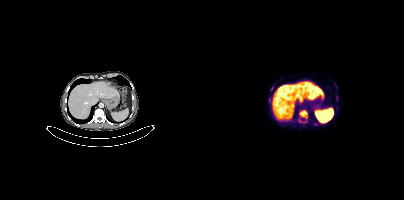
Findings: Coordinates are pixels of the whole 404×200 image, on the PET (right) panel. (showing 2 of 3 foci) PSMA-avid tumor lesion bounding box (x0, y0)-(x1, y1): (299, 110)-(307, 118). Small PSMA-avid focus (2 to 4 PET voxels across) near (center x, center y): (271, 89).
Technique: Paired axial CT (left) and PSMA PET (right), 18F tracer.